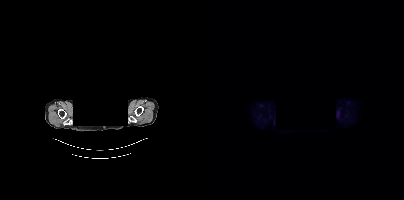
Two-panel axial: CT | PSMA PET, 18F-PSMA tracer. Head region blanked for anonymization (face removed). No PSMA-avid tumor lesions on this slice.